Technique: Left: CT. Right: PSMA PET, same axial level, 68Ga-PSMA tracer.
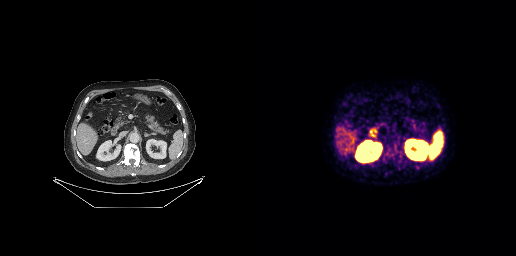
Findings: This slice has no annotated PSMA-avid lesion.